Paired axial CT (left) and PSMA PET (right), 18F-PSMA tracer. Slice position z = -569 mm. PET matrix 200×200, 4.1 mm in-plane voxel size.
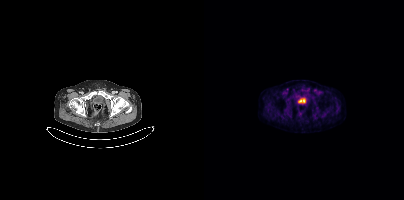
No tumor lesions annotated on this slice.